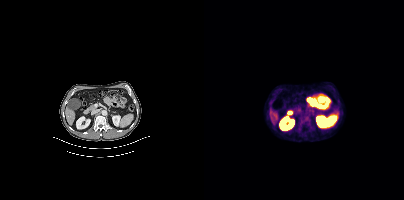
Coordinates are pixels of the whole 404×200 image, on the PET (right) panel. PSMA-avid tumor lesion bounding box (x0, y0)-(x1, y1): (299, 115)-(310, 126).
modality: PSMA PET/CT | tracer: 18F | view: axial | PET matrix: 200×200